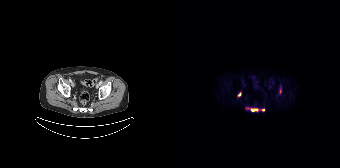
Findings: Coordinates are pixels of the whole 340×168 image, on the PET (right) panel. (showing 3 of 4 foci) PSMA-avid tumor lesion bounding boxes (x0, y0)-(x1, y1): (251, 108)-(258, 111) / (238, 92)-(241, 96). Small PSMA-avid focus (2 to 4 PET voxels across) near (center x, center y): (263, 110).
Technique: Two-panel axial: CT | PSMA PET, [18F]PSMA-1007 tracer. acquired on Siemens Biograph 64-4R TruePoint.